Two-panel axial: CT | PSMA PET, 68Ga-PSMA tracer. Acquired on GE Discovery 690.
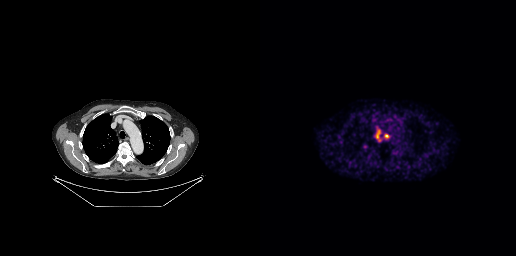
Coordinates are pixels of the whole 516×256 image, on the PET (right) panel. PSMA-avid tumor lesion bounding boxes:
| # | x0 | y0 | x1 | y1 |
|---|---|---|---|---|
| 1 | 376 | 130 | 379 | 138 |
Small PSMA-avid focus (2 to 4 PET voxels across) near (center x, center y): (386, 135).